Paired axial CT (left) and PSMA PET (right), 18F tracer. Slice 238 of 431.
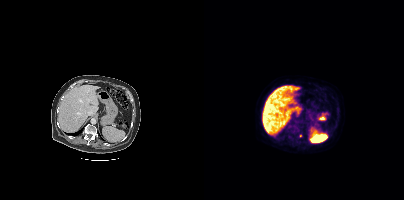
Coordinates are pixels of the whole 404×200 image, on the PET (right) panel. Small PSMA-avid focus (2 to 4 PET voxels across) near (center x, center y): (300, 135).